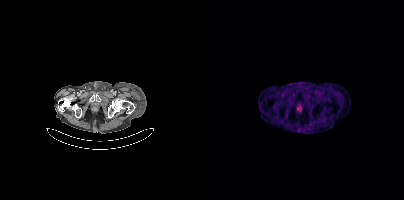
modality: PSMA PET/CT | tracer: 68Ga | view: axial
Coordinates are pixels of the whole 404×200 image, on the PET (right) panel. PSMA-avid tumor lesion bounding box (x0,y0,x1,y1): [297,106,301,111].